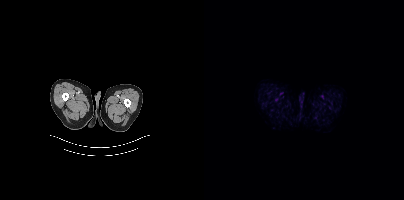
Left: CT. Right: PSMA PET, same axial level, [18F]PSMA-1007 tracer. Acquired on Siemens Biograph mCT Flow 20. Slice position z = -930 mm. PET matrix 200×200, 4.1 mm in-plane voxel size. This slice has no annotated PSMA-avid lesion.